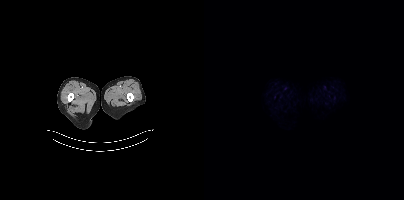
Findings: No PSMA-avid tumor lesions on this slice.
Technique: Left: CT. Right: PSMA PET, same axial level, 18F tracer.